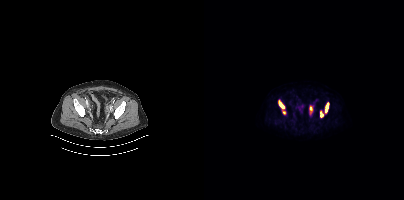
Coordinates are pixels of the whole 404×200 image, on the PET (right) panel. PSMA-avid tumor lesion bounding boxes (x0, y0)-(x1, y1): (325, 102)-(329, 113); (278, 100)-(284, 108); (320, 111)-(323, 117); (310, 106)-(312, 111). Small PSMA-avid focus (2 to 4 PET voxels across) near (center x, center y): (284, 112).